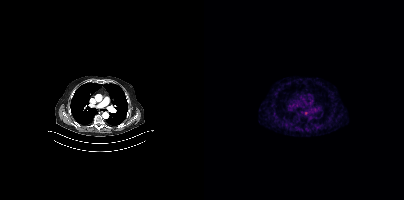
Left: CT. Right: PSMA PET, same axial level, 68Ga tracer. Coordinates are pixels of the whole 404×200 image, on the PET (right) panel. Small PSMA-avid focus (2 to 4 PET voxels across) near (center x, center y): (306, 113).